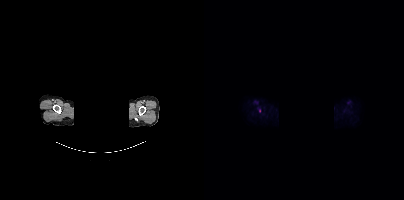
modality: PSMA PET/CT | tracer: 18F-PSMA | view: axial | deidentification: head region blacked out before release
Coordinates are pixels of the whole 404×200 image, on the PET (right) panel. Small PSMA-avid focus (2 to 4 PET voxels across) near (center x, center y): (259, 110).